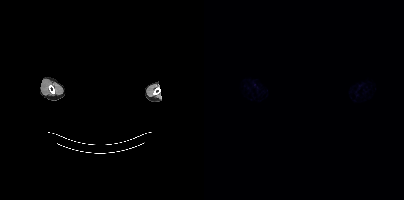
Facial anatomy redacted by setting a rectangular region of the head to black. Paired axial CT (left) and PSMA PET (right), 18F tracer. Acquired on Siemens Biograph mCT Flow 20. PET matrix 200×200, 4.1 mm in-plane voxel size. No PSMA-avid tumor lesions on this slice.